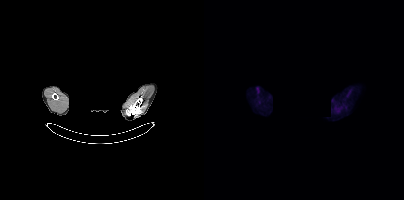
{"modality":"PSMA PET/CT","view":"axial","tracer":"18F-PSMA","image_size":[404,200],"boxes_on":"pet_panel","coord_format":"x0,y0,x1,y1","psma_avid_lesions":false,"redaction":"rectangular block over head set to black"}